Technique: Paired axial CT (left) and PSMA PET (right), [18F]PSMA-1007 tracer. acquired on Siemens Biograph mCT Flow 20. slice 41 of 431.
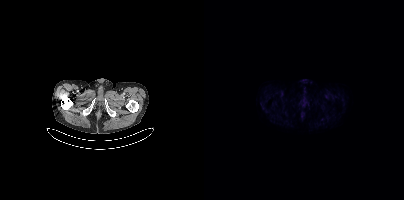
Findings: This slice has no annotated PSMA-avid lesion.